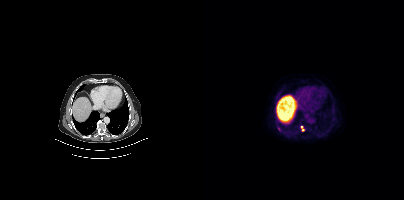
- Two-panel axial: CT | PSMA PET, 18F-PSMA tracer
- acquired on Siemens Biograph mCT Flow 20
Findings: Coordinates are pixels of the whole 404×200 image, on the PET (right) panel. PSMA-avid tumor lesion bounding box (x0,y0,x1,y1): [301,126,304,131]. Small PSMA-avid focus (2 to 4 PET voxels across) near (center x, center y): (278, 128).